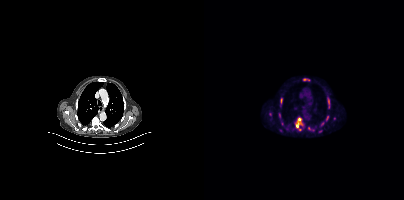
Findings: Coordinates are pixels of the whole 404×200 image, on the PET (right) panel. PSMA-avid tumor lesion bounding boxes (x0,y0,x1,y1): [294,117,304,131], [327,97,330,108], [325,115,329,121], [304,78,310,81], [279,113,280,118], [281,99,282,103]. Small PSMA-avid foci (2 to 4 PET voxels across) near (center x, center y): (270, 114), (309, 128), (322, 123).
- Left: CT. Right: PSMA PET, same axial level, 18F tracer
- acquired on Siemens Biograph mCT Flow 20
- slice 264 of 373